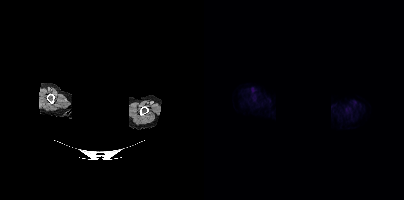
- Two-panel axial: CT | PSMA PET, [18F]PSMA-1007 tracer
- acquired on Siemens Biograph mCT Flow 20
- slice position z = -180 mm
- PET matrix 200×200, 4.1 mm in-plane voxel size
- de-identified by setting a box covering the face to black before release
Findings: No PSMA-avid tumor lesions on this slice.